Two-panel axial: CT | PSMA PET, 18F-PSMA tracer. Slice 85 of 263.
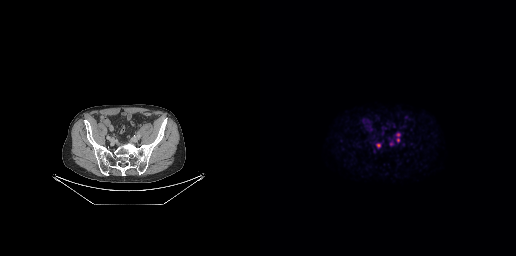
Coordinates are pixels of the whole 516×256 image, on the PET (right) panel. PSMA-avid tumor lesion bounding boxes:
| # | x0 | y0 | x1 | y1 |
|---|---|---|---|---|
| 1 | 376 | 143 | 380 | 147 |
Small PSMA-avid foci (2 to 4 PET voxels across) near (center x, center y): (398, 134); (398, 139); (391, 143).